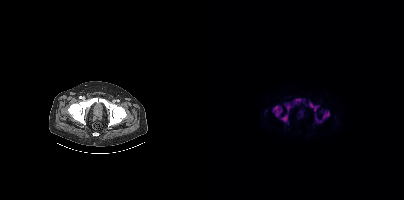
Left: CT. Right: PSMA PET, same axial level, 18F-PSMA tracer. Coordinates are pixels of the whole 404×200 image, on the PET (right) panel. (showing 8 of 9 foci) PSMA-avid tumor lesion bounding boxes (x0,y0,x1,y1): [273,106,282,116] [293,98,305,104] [323,111,329,119] [311,105,319,111] [281,115,287,121] [315,114,321,122] [286,104,290,111]. Small PSMA-avid focus (2 to 4 PET voxels across) near (center x, center y): (309, 102).